- Left: CT. Right: PSMA PET, same axial level, 18F tracer
- acquired on Siemens Biograph mCT Flow 20
- privacy masking over the head, with the pixels inside a rectangle set to black
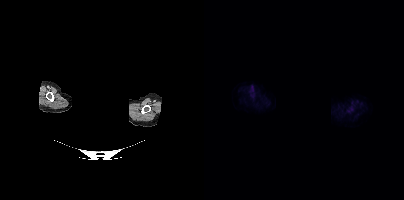
Findings: This slice has no annotated PSMA-avid lesion.